modality: PSMA PET/CT | tracer: 18F-PSMA | view: axial | PET matrix: 200×200
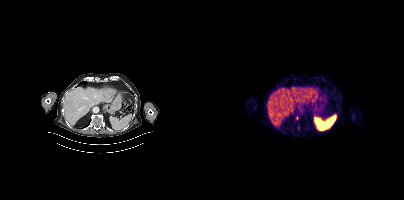
This slice has no annotated PSMA-avid lesion.